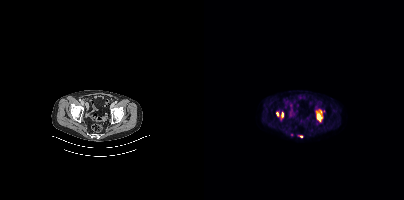
Paired axial CT (left) and PSMA PET (right), 18F-PSMA tracer. Acquired on Siemens Biograph mCT Flow 20. Coordinates are pixels of the whole 404×200 image, on the PET (right) panel. (showing 4 of 5 foci) PSMA-avid tumor lesion bounding boxes (x1, y1, x2, y2): x1=316 y1=109 x2=322 y2=121 | x1=281 y1=112 x2=283 y2=117 | x1=276 y1=112 x2=278 y2=116. Small PSMA-avid focus (2 to 4 PET voxels across) near (center x, center y): (300, 136).